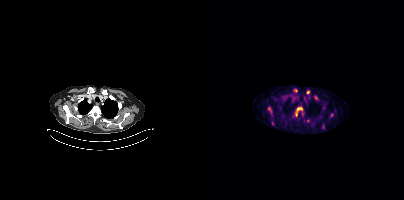
Coordinates are pixels of the whole 404×200 image, on the PET (right) panel. PSMA-avid tumor lesion bounding boxes (x1, y1, x2, y2): x1=295 y1=107 x2=302 y2=116 | x1=268 y1=107 x2=271 y2=112. Small PSMA-avid foci (2 to 4 PET voxels across) near (center x, center y): (295, 90) | (307, 91) | (316, 97) | (331, 114).